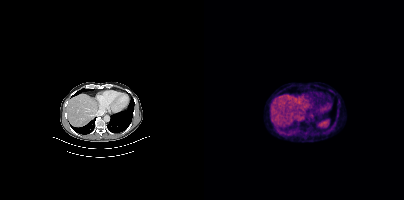
{"modality":"PSMA PET/CT","view":"axial","tracer":"18F-PSMA","image_size":[404,200],"boxes_on":"pet_panel","coord_format":"x0,y0,x1,y1","lesion_bboxes":[[297,114,305,121]]}